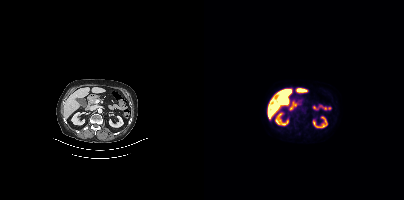
{"modality":"PSMA PET/CT","view":"axial","tracer":"18F","image_size":[404,200],"boxes_on":"pet_panel","coord_format":"x0,y0,x1,y1","psma_avid_lesions":false}